Technique: Paired axial CT (left) and PSMA PET (right), 68Ga tracer. PET matrix 168×168, 4.1 mm in-plane voxel size.
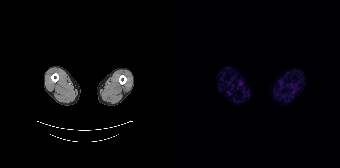
Findings: This slice has no annotated PSMA-avid lesion.